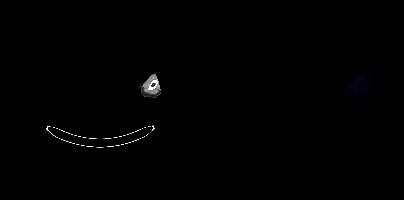
{"modality":"PSMA PET/CT","view":"axial","tracer":"[18F]PSMA-1007","image_size":[404,200],"boxes_on":"pet_panel","coord_format":"x0,y0,x1,y1","redaction":"privacy mask over head","psma_avid_lesions":false}